Left: CT. Right: PSMA PET, same axial level, [18F]PSMA-1007 tracer. PET matrix 200×200, 4.1 mm in-plane voxel size.
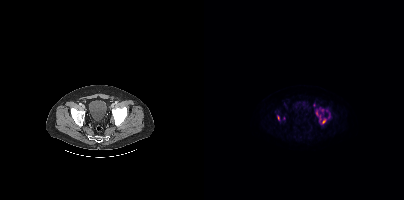
Coordinates are pixels of the whole 404×200 image, on the PET (right) panel. PSMA-avid tumor lesion bounding boxes (partial; 3 more foci not listed):
| # | x0 | y0 | x1 | y1 |
|---|---|---|---|---|
| 1 | 316 | 109 | 322 | 119 |
| 2 | 322 | 118 | 326 | 123 |
| 3 | 277 | 116 | 279 | 120 |